Left: CT. Right: PSMA PET, same axial level, 18F tracer. Acquired on Siemens Biograph mCT Flow 20. Slice position z = -1723 mm. PET matrix 200×200, 4.1 mm in-plane voxel size.
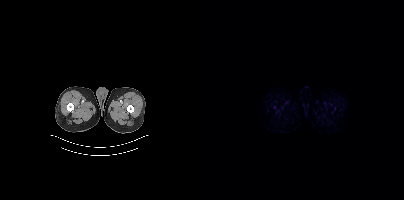
No tumor lesions annotated on this slice.